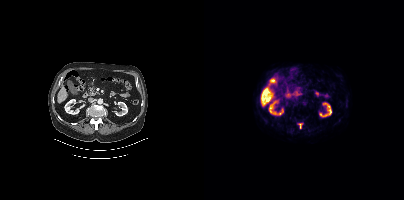
Coordinates are pixels of the whole 404×200 image, on the PET (right) panel. PSMA-avid tumor lesion bounding box (x0, y0)-(x1, y1): (298, 123)-(302, 128).